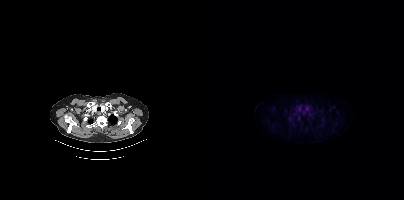
{"modality":"PSMA PET/CT","view":"axial","tracer":"18F-PSMA","image_size":[404,200],"boxes_on":"pet_panel","coord_format":"x0,y0,x1,y1","psma_avid_lesions":false}